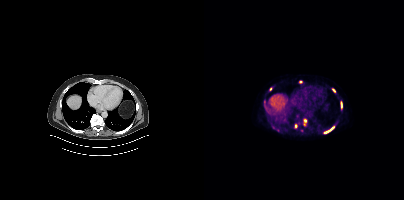
Coordinates are pixels of the whole 404×200 image, on the PET (right) panel. PSMA-avid tumor lesion bounding boxes (x1, y1, x2, y2): x1=304 y1=119 x2=306 y2=125 | x1=327 y1=127 x2=334 y2=132 | x1=341 y1=102 x2=342 y2=108. Small PSMA-avid foci (2 to 4 PET voxels across) near (center x, center y): (295, 125) | (270, 89) | (334, 90) | (300, 81).